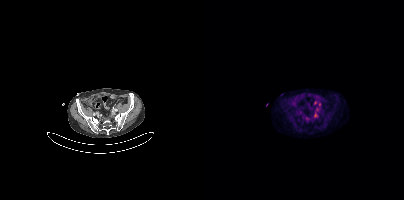
Paired axial CT (left) and PSMA PET (right), 18F-PSMA tracer. Slice 118 of 425. Coordinates are pixels of the whole 404×200 image, on the PET (right) panel. (showing 1 of 4 foci) PSMA-avid tumor lesion bounding box (x0,y0,x1,y1): [314,112,317,117].